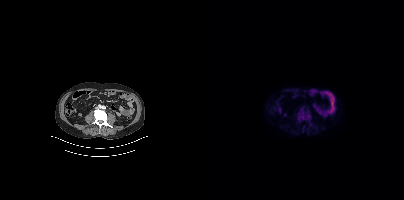
Coordinates are pixels of the whole 404×200 image, on the PET (right) panel. (showing 3 of 4 foci) Small PSMA-avid foci (2 to 4 PET voxels across) near (center x, center y): (302, 117), (308, 116), (298, 118).